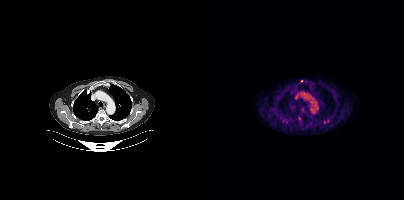
Coordinates are pixels of the whole 404×200 image, on the PET (right) panel. (showing 1 of 2 foci) Small PSMA-avid focus (2 to 4 PET voxels across) near (center x, center y): (301, 80).